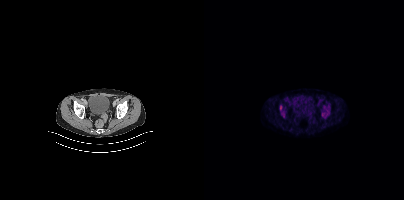
No PSMA-avid tumor lesions on this slice. Left: CT. Right: PSMA PET, same axial level, 18F-PSMA tracer.